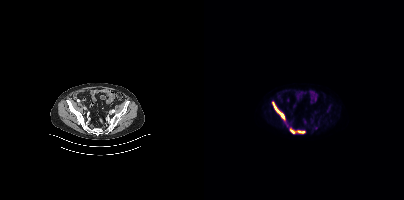
Coordinates are pixels of the whole 404×200 image, on the PET (right) panel. PSMA-avid tumor lesion bounding boxes (x0,y0,x1,y1): [273,102,285,119], [297,131,304,133], [290,129,294,133].